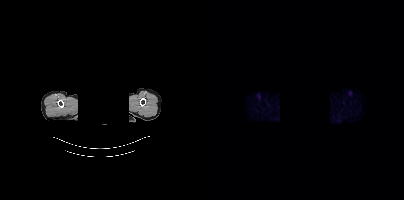
No tumor lesions annotated on this slice. Paired axial CT (left) and PSMA PET (right), [18F]PSMA-1007 tracer. The face region was removed for patient privacy by blanking a rectangle over the head.